Paired axial CT (left) and PSMA PET (right), [68Ga]Ga-PSMA-11 tracer. Acquired on Siemens Biograph mCT Flow 20.
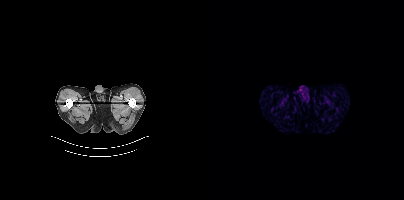
Negative for PSMA-avid disease on this slice.